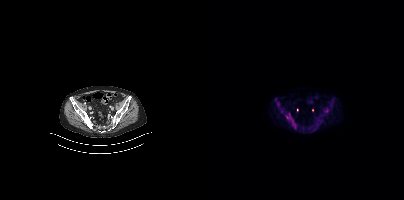
{"modality":"PSMA PET/CT","view":"axial","tracer":"18F","image_size":[404,200],"boxes_on":"pet_panel","coord_format":"x0,y0,x1,y1","lesion_bboxes":[[275,98,283,113],[286,113,293,121]],"small_foci_centers":[[294,125],[326,110]]}